Technique: Paired axial CT (left) and PSMA PET (right), 18F-PSMA tracer. slice 421 of 438. PET matrix 200×200, 4.1 mm in-plane voxel size.
Note: Face de-identified by blanking a block of the head.
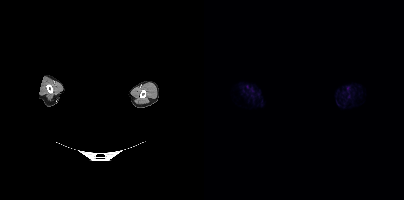
Findings: Negative for PSMA-avid disease on this slice.